Two-panel axial: CT | PSMA PET, 18F-PSMA tracer. Slice position z = -502 mm. PET matrix 200×200, 4.1 mm in-plane voxel size.
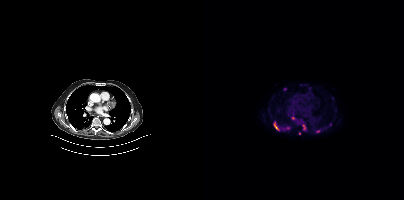
Coordinates are pixels of the whole 404×200 image, on the PET (right) panel. PSMA-avid tumor lesion bounding boxes (partial; 1 more focus not listed):
| # | x0 | y0 | x1 | y1 |
|---|---|---|---|---|
| 1 | 274 | 124 | 277 | 129 |
| 2 | 286 | 127 | 290 | 129 |
Small PSMA-avid foci (2 to 4 PET voxels across) near (center x, center y): (284, 89); (293, 118); (304, 127); (299, 133).